modality: PSMA PET/CT | tracer: [68Ga]Ga-PSMA-11 | view: axial
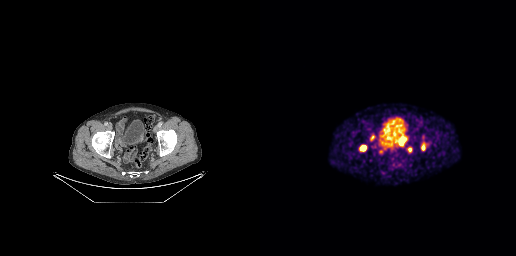
Coordinates are pixels of the whole 516×256 image, on the PET (right) panel. (showing 5 of 6 foci) PSMA-avid tumor lesion bounding boxes (x0, y0)-(x1, y1): (400, 136)-(405, 142); (360, 146)-(365, 150); (370, 135)-(374, 141); (422, 145)-(424, 150). Small PSMA-avid focus (2 to 4 PET voxels across) near (center x, center y): (409, 149).